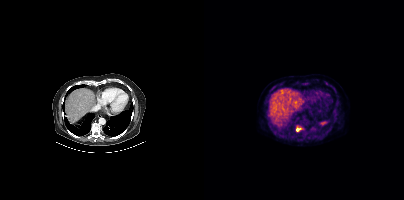
Coordinates are pixels of the whole 404×200 image, on the PET (right) panel. PSMA-avid tumor lesion bounding box (x0, y0)-(x1, y1): (296, 127)-(301, 131).